modality: PSMA PET/CT | tracer: [18F]PSMA-1007 | view: axial
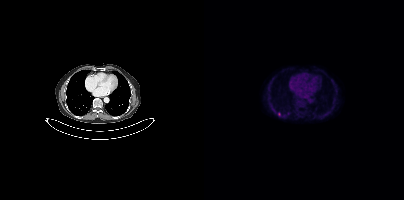
Coordinates are pixels of the whole 404×200 image, on the PET (right) panel. Small PSMA-avid focus (2 to 4 PET voxels across) near (center x, center y): (279, 114).